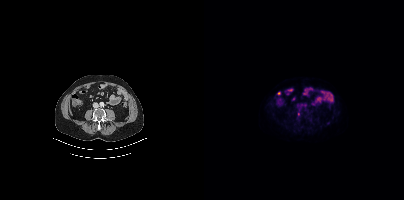
Coordinates are pixels of the whole 404×200 image, on the PET (right) panel. Small PSMA-avid focus (2 to 4 PET voxels across) near (center x, center y): (298, 114).
modality: PSMA PET/CT | tracer: 18F | view: axial | PET matrix: 200×200